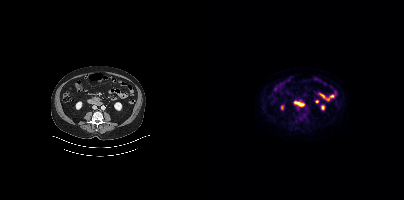
{"image_size":[404,200],"boxes_on":"pet_panel","coord_format":"x0,y0,x1,y1","psma_avid_lesions":false,"modality":"PSMA PET/CT","view":"axial","tracer":"18F"}